Two-panel axial: CT | PSMA PET, 18F-PSMA tracer. Acquired on Siemens Biograph mCT Flow 20.
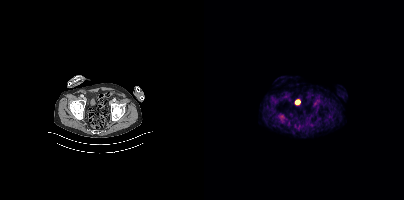
No tumor lesions annotated on this slice.